Technique: Left: CT. Right: PSMA PET, same axial level, [18F]PSMA-1007 tracer. acquired on Siemens Biograph mCT Flow 20.
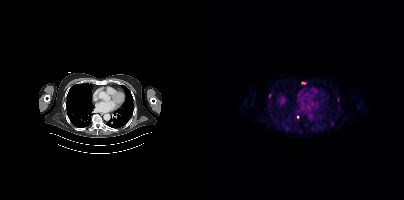
Findings: No PSMA-avid tumor lesions on this slice.